Technique: Left: CT. Right: PSMA PET, same axial level, 68Ga tracer. acquired on Siemens Biograph 64-4R TruePoint.
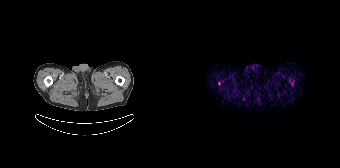
Findings: Coordinates are pixels of the whole 340×168 image, on the PET (right) panel. Small PSMA-avid focus (2 to 4 PET voxels across) near (center x, center y): (219, 83).